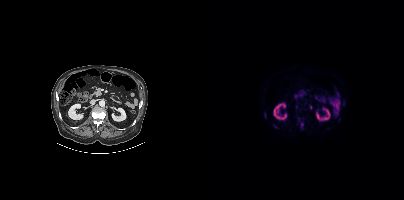
- Two-panel axial: CT | PSMA PET, [18F]PSMA-1007 tracer
- acquired on Siemens Biograph mCT Flow 20
- slice 193 of 423
- PET matrix 200×200, 4.1 mm in-plane voxel size
Findings: Coordinates are pixels of the whole 404×200 image, on the PET (right) panel. (showing 1 of 2 foci) PSMA-avid tumor lesion bounding box (x0, y0)-(x1, y1): (301, 123)-(303, 127).